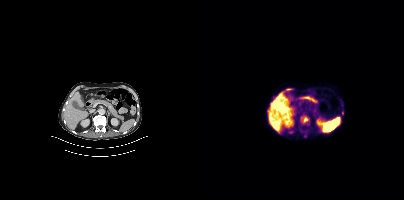
Coordinates are pixels of the whole 404×200 image, on the PET (right) panel. PSMA-avid tumor lesion bounding box (x0,y0,x1,y1): [303,119,308,122].